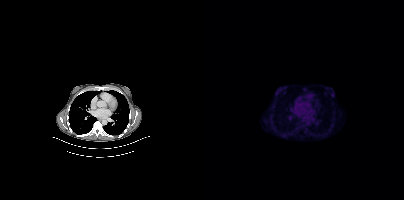
{"modality":"PSMA PET/CT","view":"axial","tracer":"18F-PSMA","image_size":[404,200],"boxes_on":"pet_panel","coord_format":"x0,y0,x1,y1","psma_avid_lesions":false}